Left: CT. Right: PSMA PET, same axial level, 18F tracer. Acquired on Siemens Biograph mCT Flow 20.
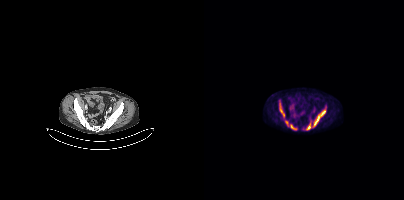
Coordinates are pixels of the whole 404×200 image, on the PET (right) panel. PSMA-avid tumor lesion bounding boxes (x0, y0)-(x1, y1): (314, 106)-(326, 126); (279, 103)-(284, 115); (290, 124)-(297, 130); (306, 123)-(310, 129); (285, 121)-(288, 125).